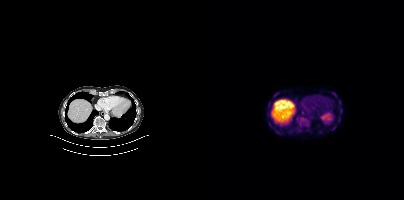
Paired axial CT (left) and PSMA PET (right), 18F-PSMA tracer. Slice 229 of 401. PET matrix 200×200, 4.1 mm in-plane voxel size. Coordinates are pixels of the whole 404×200 image, on the PET (right) panel. (showing 6 of 7 foci) PSMA-avid tumor lesion bounding boxes (x0, y0)-(x1, y1): (339, 107)-(342, 113) | (268, 102)-(271, 107) | (275, 92)-(279, 94). Small PSMA-avid foci (2 to 4 PET voxels across) near (center x, center y): (334, 94) | (340, 103) | (302, 111).